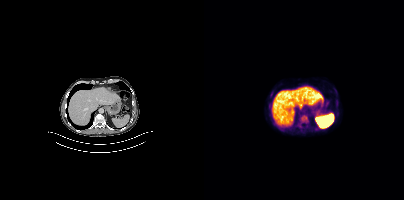
Coordinates are pixels of the whole 404×200 image, on the PET (right) panel. PSMA-avid tumor lesion bounding boxes:
| # | x0 | y0 | x1 | y1 |
|---|---|---|---|---|
| 1 | 300 | 115 | 307 | 122 |
Left: CT. Right: PSMA PET, same axial level, 18F tracer. Acquired on Siemens Biograph mCT Flow 20. Slice position z = -434 mm. PET matrix 200×200, 4.1 mm in-plane voxel size.